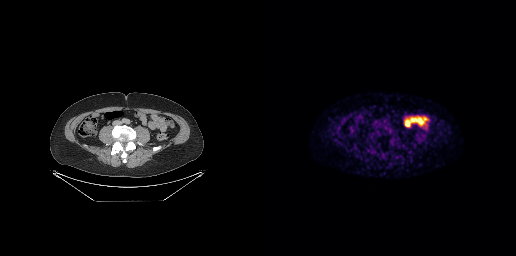
- Two-panel axial: CT | PSMA PET, [18F]PSMA-1007 tracer
- acquired on GE Discovery 690
Findings: Negative for PSMA-avid disease on this slice.